De-identified by setting a box covering the face to black before release.
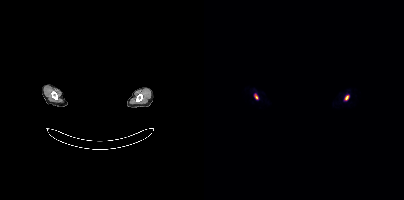
Coordinates are pixels of the whole 404×200 image, on the PET (right) panel. PSMA-avid tumor lesion bounding box (x1, y1, x2, y2): x1=345 y1=95 x2=348 y2=99. Small PSMA-avid focus (2 to 4 PET voxels across) near (center x, center y): (256, 97).